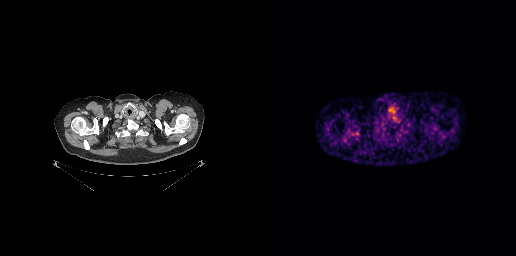
{"modality":"PSMA PET/CT","view":"axial","tracer":"68Ga","image_size":[516,256],"boxes_on":"pet_panel","coord_format":"x0,y0,x1,y1","psma_avid_lesions":false}